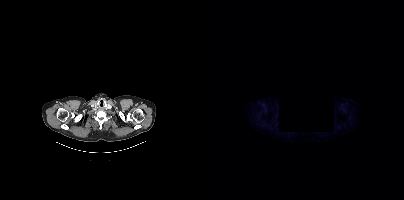
No PSMA-avid tumor lesions on this slice.
A region was redacted for de-identification by setting it to black.